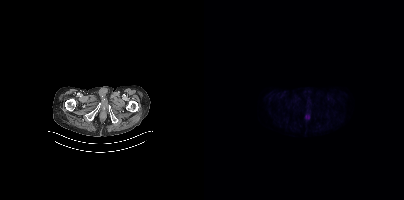
{"image_size":[404,200],"boxes_on":"pet_panel","coord_format":"x0,y0,x1,y1","psma_avid_lesions":false,"modality":"PSMA PET/CT","view":"axial","tracer":"18F"}